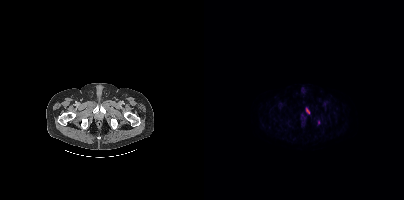
{"modality":"PSMA PET/CT","view":"axial","tracer":"[18F]PSMA-1007","image_size":[404,200],"boxes_on":"pet_panel","coord_format":"x0,y0,x1,y1","partial":true,"lesion_bboxes":[[306,108,309,113]]}